Two-panel axial: CT | PSMA PET, 18F tracer. PET matrix 200×200, 4.1 mm in-plane voxel size. An anonymization step blacked out a rectangle over the head in this scan.
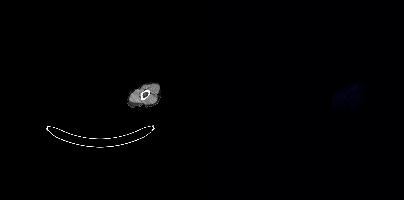
This slice has no annotated PSMA-avid lesion.